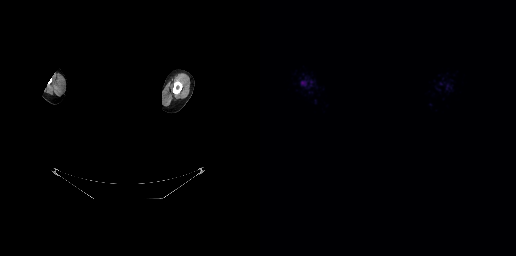
- Two-panel axial: CT | PSMA PET, 18F tracer
- slice position z = -4 mm
- PET matrix 256×256, 2.7 mm in-plane voxel size
- a rectangle over the head was blacked out to remove identifiable facial features
Findings: Negative for PSMA-avid disease on this slice.